Technique: Two-panel axial: CT | PSMA PET, [18F]PSMA-1007 tracer. acquired on Siemens Biograph mCT Flow 20. slice position z = -797 mm.
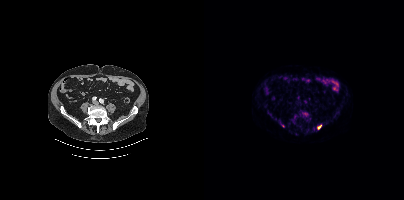
Findings: Coordinates are pixels of the whole 404×200 image, on the PET (right) panel. (showing 1 of 3 foci) Small PSMA-avid focus (2 to 4 PET voxels across) near (center x, center y): (319, 126).